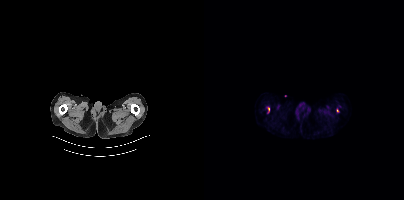
Findings: Coordinates are pixels of the whole 404×200 image, on the PET (right) panel. PSMA-avid tumor lesion bounding box (x1, y1, x2, y2): x1=267 y1=107 x2=269 y2=112. Small PSMA-avid focus (2 to 4 PET voxels across) near (center x, center y): (337, 110).
Technique: Two-panel axial: CT | PSMA PET, 18F-PSMA tracer. acquired on Siemens Biograph mCT Flow 20.